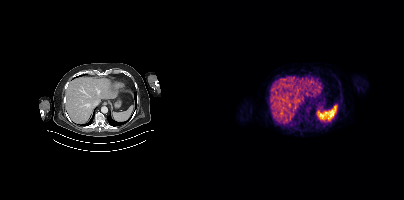
Negative for PSMA-avid disease on this slice.